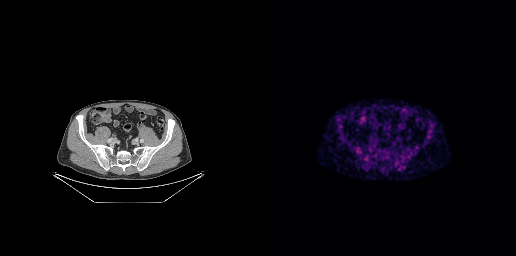
Findings: This slice has no annotated PSMA-avid lesion.
Technique: Paired axial CT (left) and PSMA PET (right), 18F-PSMA tracer. slice 98 of 299.